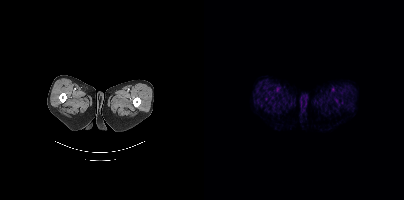
Two-panel axial: CT | PSMA PET, 18F-PSMA tracer. Acquired on Siemens Biograph mCT Flow 20. No tumor lesions annotated on this slice.